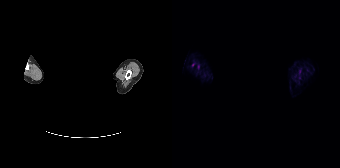
{"modality":"PSMA PET/CT","view":"axial","tracer":"18F-PSMA","image_size":[340,168],"boxes_on":"pet_panel","coord_format":"x0,y0,x1,y1","lesion_bboxes":[],"small_foci_centers":[[192,64]],"deidentification":"head region blacked out before release"}